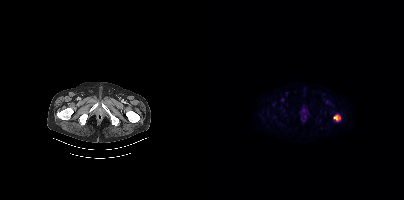
{"modality":"PSMA PET/CT","view":"axial","tracer":"18F","image_size":[404,200],"boxes_on":"pet_panel","coord_format":"x0,y0,x1,y1","lesion_bboxes":[[334,115,340,120]],"small_foci_centers":[[282,99]]}